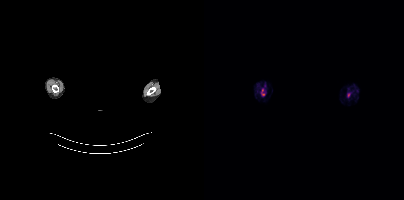
{"modality":"PSMA PET/CT","view":"axial","tracer":"18F","image_size":[404,200],"boxes_on":"pet_panel","coord_format":"x0,y0,x1,y1","psma_avid_lesions":false,"de-identification":"head region blanked (face removed)"}